modality: PSMA PET/CT | tracer: 18F-PSMA | view: axial | PET matrix: 256×256
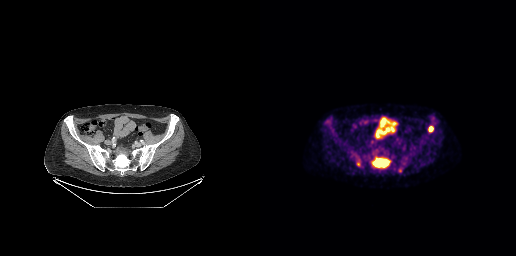
Coordinates are pixels of the whole 516×256 image, on the PET (right) panel. PSMA-avid tumor lesion bounding boxes (x1, y1, x2, y2): x1=372 y1=157 x2=389 y2=167 | x1=429 y1=127 x2=432 y2=131. Small PSMA-avid focus (2 to 4 PET voxels across) near (center x, center y): (358, 163).